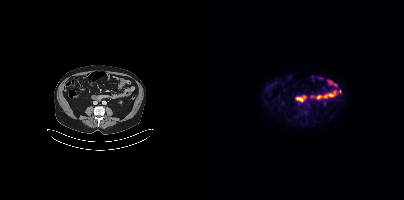
- Left: CT. Right: PSMA PET, same axial level, 18F tracer
- acquired on Siemens Biograph mCT Flow 20
- slice 156 of 389
Findings: No tumor lesions annotated on this slice.